modality: PSMA PET/CT | tracer: 18F-PSMA | view: axial
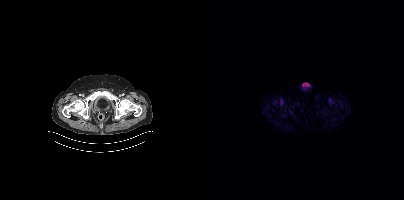
No PSMA-avid tumor lesions on this slice.